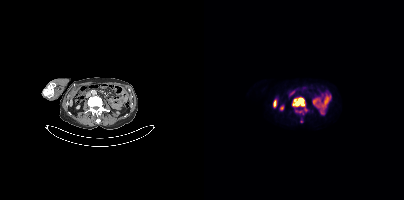
{"modality":"PSMA PET/CT","view":"axial","tracer":"[18F]PSMA-1007","image_size":[404,200],"boxes_on":"pet_panel","coord_format":"x0,y0,x1,y1","lesion_bboxes":[[292,97,306,114]]}